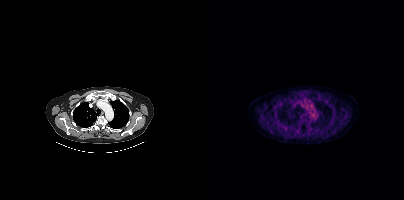
{"modality":"PSMA PET/CT","view":"axial","tracer":"[18F]PSMA-1007","image_size":[404,200],"boxes_on":"pet_panel","coord_format":"x0,y0,x1,y1","psma_avid_lesions":false}